- Left: CT. Right: PSMA PET, same axial level, [68Ga]Ga-PSMA-11 tracer
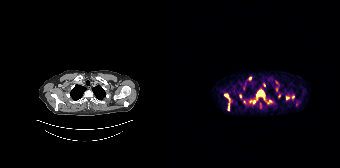
Findings: Coordinates are pixels of the whole 340×168 image, on the PET (right) panel. (showing 11 of 14 foci) PSMA-avid tumor lesion bounding boxes (x0,y0,x1,y1): [256,89,272,104] [224,93,230,101] [249,99,255,103] [228,103,229,110]. Small PSMA-avid foci (2 to 4 PET voxels across) near (center x, center y): (287, 97) (276, 82) (244, 101) (250, 78) (240, 96) (293, 97) (264, 84).